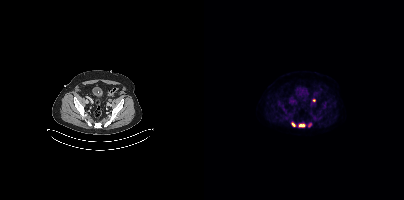
Technique: Paired axial CT (left) and PSMA PET (right), 18F tracer. slice position z = -1384 mm.
Findings: Coordinates are pixels of the whole 404×200 image, on the PET (right) panel. PSMA-avid tumor lesion bounding boxes (x1, y1, x2, y2): x1=298 y1=123 x2=305 y2=127 | x1=291 y1=122 x2=295 y2=126. Small PSMA-avid foci (2 to 4 PET voxels across) near (center x, center y): (314, 100) | (309, 125).